Left: CT. Right: PSMA PET, same axial level, [18F]PSMA-1007 tracer. Acquired on Siemens Biograph mCT Flow 20. Slice 236 of 429. PET matrix 200×200, 4.1 mm in-plane voxel size.
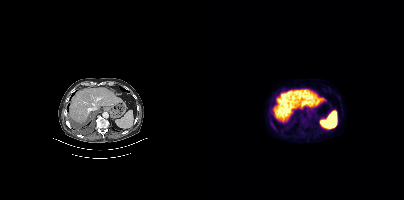
Coordinates are pixels of the whole 404×200 image, on the PET (right) panel. Small PSMA-avid focus (2 to 4 PET voxels across) near (center x, center y): (274, 127).